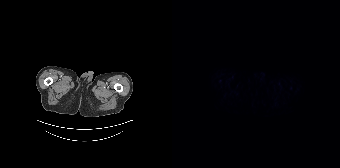
This slice has no annotated PSMA-avid lesion.